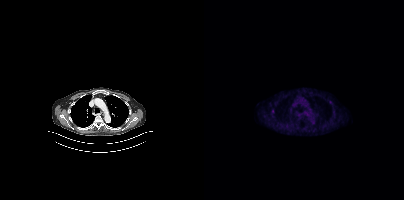
modality: PSMA PET/CT | tracer: 18F-PSMA | view: axial | PET matrix: 200×200
Coordinates are pixels of the whole 404×200 image, on the PET (right) panel. Small PSMA-avid focus (2 to 4 PET voxels across) near (center x, center y): (273, 111).